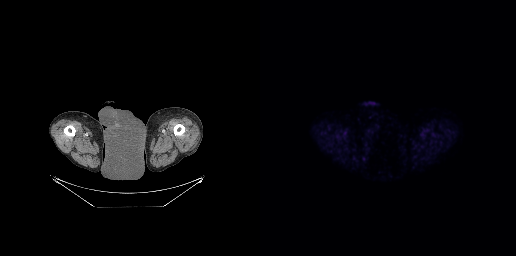
No tumor lesions annotated on this slice.